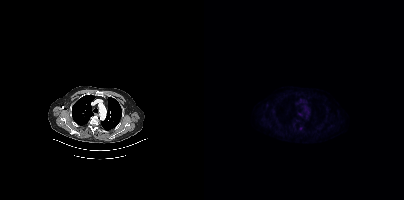
Paired axial CT (left) and PSMA PET (right), [18F]PSMA-1007 tracer. Acquired on Siemens Biograph mCT Flow 20. Negative for PSMA-avid disease on this slice.